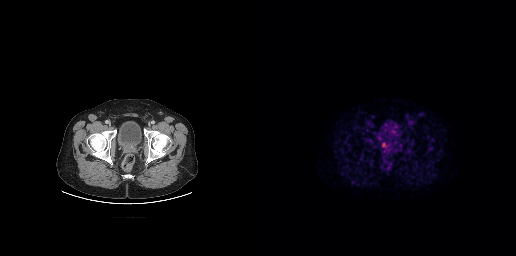
Findings: Coordinates are pixels of the whole 516×256 image, on the PET (right) panel. Small PSMA-avid focus (2 to 4 PET voxels across) near (center x, center y): (383, 144).
- Two-panel axial: CT | PSMA PET, [18F]PSMA-1007 tracer
- acquired on GE Discovery 690
- PET matrix 256×256, 2.7 mm in-plane voxel size